- Two-panel axial: CT | PSMA PET, 18F-PSMA tracer
- acquired on Siemens Biograph mCT Flow 20
- slice position z = -1146 mm
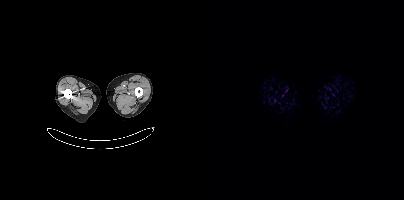
Findings: This slice has no annotated PSMA-avid lesion.